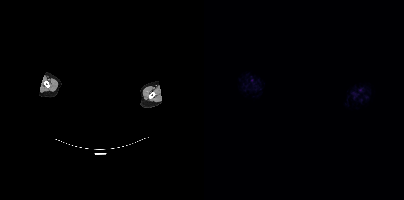
{"modality":"PSMA PET/CT","view":"axial","tracer":"[18F]PSMA-1007","image_size":[404,200],"boxes_on":"pet_panel","coord_format":"x0,y0,x1,y1","deidentification":"privacy mask over head","psma_avid_lesions":false}